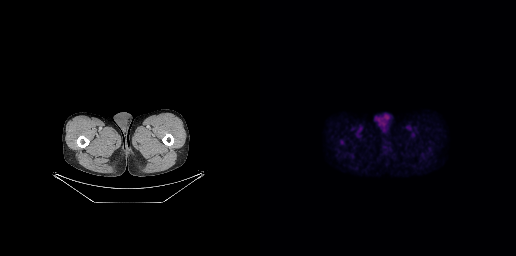
- Left: CT. Right: PSMA PET, same axial level, [18F]PSMA-1007 tracer
- acquired on GE Discovery 690
- slice 25 of 263
Findings: Coordinates are pixels of the whole 516×256 image, on the PET (right) panel. PSMA-avid tumor lesion bounding box (x0, y0)-(x1, y1): (339, 139)-(345, 145).